Paired axial CT (left) and PSMA PET (right), 18F-PSMA tracer. PET matrix 200×200, 4.1 mm in-plane voxel size.
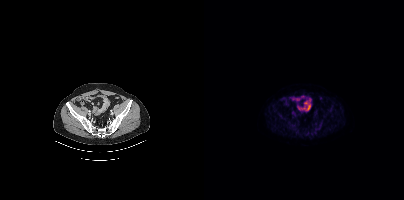
Negative for PSMA-avid disease on this slice.